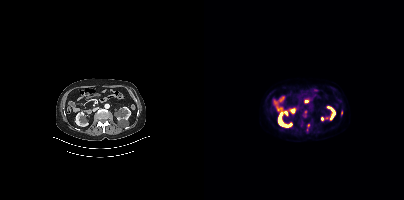
modality: PSMA PET/CT | tracer: 18F-PSMA | view: axial | PET matrix: 200×200
Coordinates are pixels of the whole 404×200 image, on the PET (right) panel. PSMA-avid tumor lesion bounding box (x0,y0,x1,y1): [307,124,309,131]. Small PSMA-avid foci (2 to 4 PET voxels across) near (center x, center y): (305, 111); (341, 112).